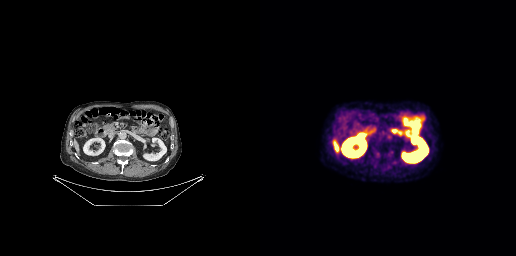
Paired axial CT (left) and PSMA PET (right), 18F tracer. Acquired on GE Discovery 690. Slice position z = -555 mm. This slice has no annotated PSMA-avid lesion.